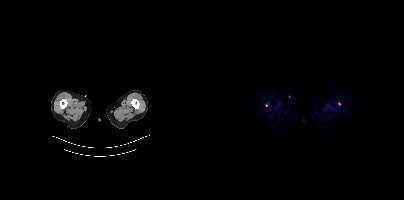
Technique: Left: CT. Right: PSMA PET, same axial level, 18F tracer. acquired on Siemens Biograph mCT Flow 20.
Findings: Coordinates are pixels of the whole 404×200 image, on the PET (right) panel. Small PSMA-avid foci (2 to 4 PET voxels across) near (center x, center y): (339, 103) (266, 105).